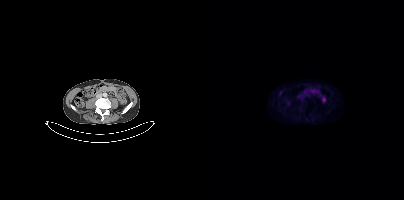
Negative for PSMA-avid disease on this slice. Left: CT. Right: PSMA PET, same axial level, 18F tracer.